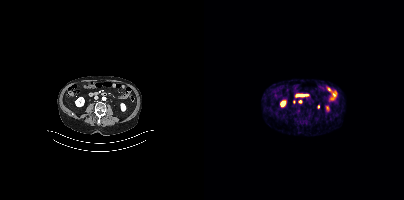
{"modality":"PSMA PET/CT","view":"axial","tracer":"68Ga-PSMA","image_size":[404,200],"boxes_on":"pet_panel","coord_format":"x0,y0,x1,y1","lesion_bboxes":[],"small_foci_centers":[[300,101]]}